Technique: Paired axial CT (left) and PSMA PET (right), 68Ga-PSMA tracer. acquired on Siemens Biograph mCT Flow 20. slice position z = -584 mm. PET matrix 200×200, 4.1 mm in-plane voxel size.
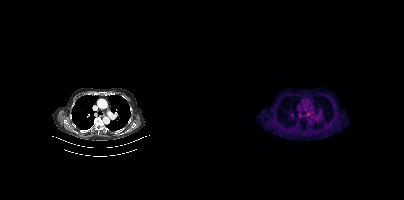
Findings: Coordinates are pixels of the whole 404×200 image, on the PET (right) panel. Small PSMA-avid focus (2 to 4 PET voxels across) near (center x, center y): (308, 114).